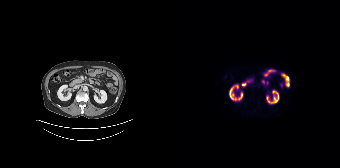
- Paired axial CT (left) and PSMA PET (right), 18F-PSMA tracer
- slice position z = -910 mm
Findings: This slice has no annotated PSMA-avid lesion.